Paired axial CT (left) and PSMA PET (right), 68Ga tracer. Acquired on GE Discovery 690. Slice position z = -543 mm. PET matrix 256×256, 2.7 mm in-plane voxel size.
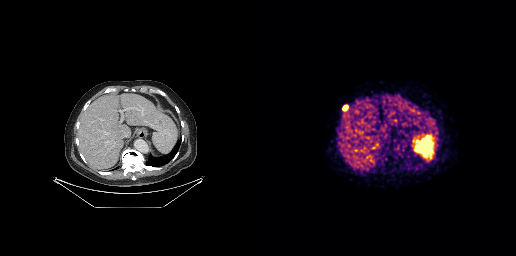
Coordinates are pixels of the whole 516×256 image, on the PET (right) panel. PSMA-avid tumor lesion bounding boxes:
| # | x0 | y0 | x1 | y1 |
|---|---|---|---|---|
| 1 | 343 | 105 | 348 | 110 |